Paired axial CT (left) and PSMA PET (right), 68Ga tracer. Acquired on Siemens Biograph mCT Flow 20.
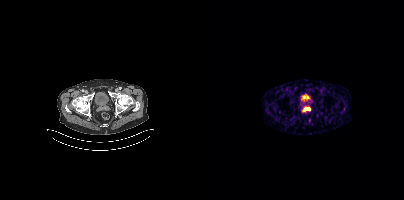
Coordinates are pixels of the whole 404×200 image, on the PET (right) panel. PSMA-avid tumor lesion bounding box (x0, y0)-(x1, y1): (302, 107)-(310, 111).